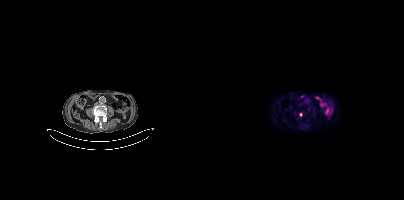
{"modality":"PSMA PET/CT","view":"axial","tracer":"18F","image_size":[404,200],"boxes_on":"pet_panel","coord_format":"x0,y0,x1,y1","lesion_bboxes":[],"small_foci_centers":[[308,109],[300,114]]}